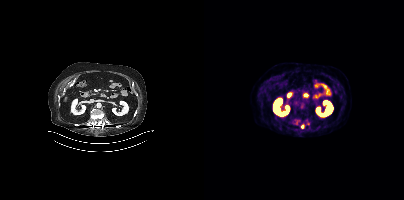
Coordinates are pixels of the whole 404×200 image, on the PET (right) panel. (showing 2 of 3 foci) Small PSMA-avid foci (2 to 4 PET voxels across) near (center x, center y): (296, 122); (303, 126).